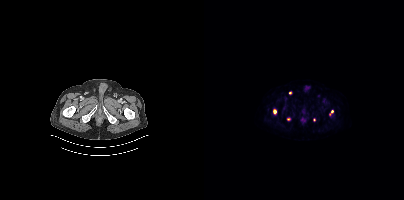
Two-panel axial: CT | PSMA PET, 18F tracer. Acquired on Siemens Biograph mCT Flow 20. Slice position z = -1641 mm. PET matrix 200×200, 4.1 mm in-plane voxel size. Coordinates are pixels of the whole 404×200 image, on the PET (right) panel. PSMA-avid tumor lesion bounding boxes (x0,y0,x1,y1): [273,109,276,114]; [329,110,333,115]. Small PSMA-avid foci (2 to 4 PET voxels across) near (center x, center y): (290, 92); (314, 119); (288, 119).